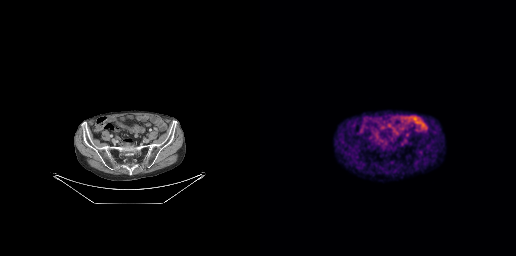
This slice has no annotated PSMA-avid lesion.